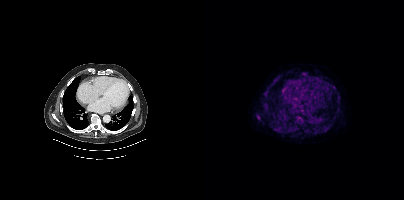
Coordinates are pixels of the whole 404×200 image, on the PET (right) panel. (showing 1 of 2 foci) Small PSMA-avid focus (2 to 4 PET voxels across) near (center x, center y): (304, 73).